Technique: Left: CT. Right: PSMA PET, same axial level, [18F]PSMA-1007 tracer. slice position z = -688 mm. PET matrix 200×200, 4.1 mm in-plane voxel size.
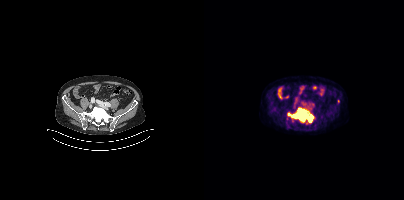
Findings: Coordinates are pixels of the whole 404×200 image, on the PET (right) panel. PSMA-avid tumor lesion bounding box (x0, y0)-(x1, y1): (287, 108)-(315, 124). Small PSMA-avid focus (2 to 4 PET voxels across) near (center x, center y): (338, 101).